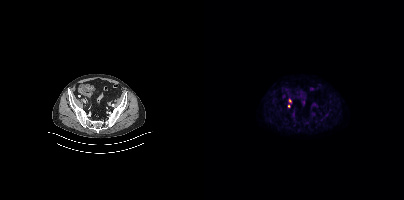
- Paired axial CT (left) and PSMA PET (right), 18F tracer
- PET matrix 200×200, 4.1 mm in-plane voxel size
Findings: Coordinates are pixels of the whole 404×200 image, on the PET (right) panel. Small PSMA-avid foci (2 to 4 PET voxels across) near (center x, center y): (288, 106) / (289, 100).